modality: PSMA PET/CT | tracer: 18F | view: axial
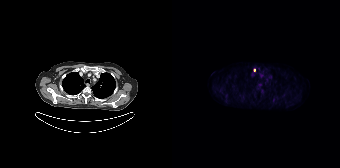
Coordinates are pixels of the whole 340×168 image, on the PET (right) panel. Small PSMA-avid foci (2 to 4 PET voxels across) near (center x, center y): (260, 85) | (254, 69).